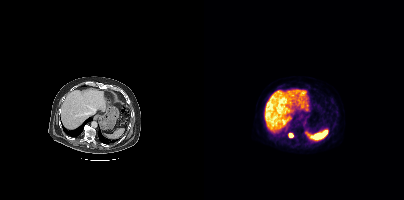
Coordinates are pixels of the whole 404×200 image, on the PET (right) panel. PSMA-avid tumor lesion bounding box (x0,y0,x1,y1): [289,133,292,137].